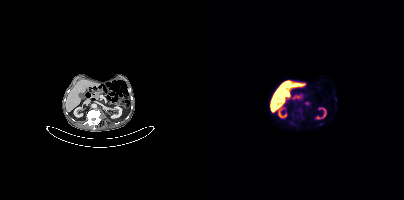
{"image_size":[404,200],"boxes_on":"pet_panel","coord_format":"x0,y0,x1,y1","lesion_bboxes":[],"small_foci_centers":[[335,99]],"modality":"PSMA PET/CT","view":"axial","tracer":"[18F]PSMA-1007"}